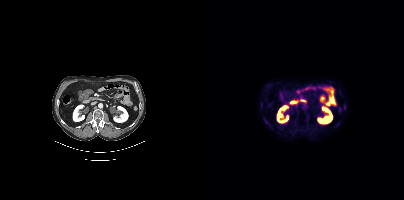
Negative for PSMA-avid disease on this slice.